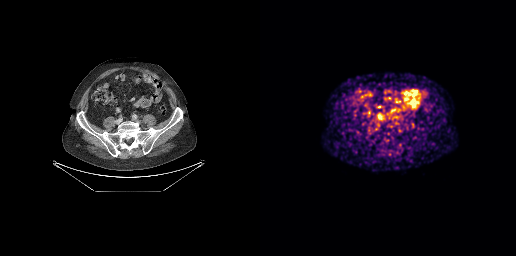
This slice has no annotated PSMA-avid lesion.